Two-panel axial: CT | PSMA PET, 18F tracer. Acquired on Siemens Biograph mCT Flow 20. Slice position z = -1060 mm. Any black rectangle over the head is a privacy mask, not anatomy.
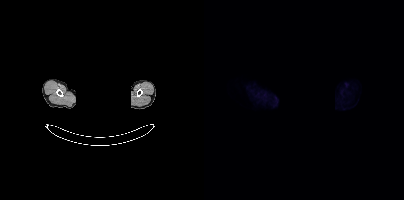
Negative for PSMA-avid disease on this slice.